Technique: Two-panel axial: CT | PSMA PET, 18F-PSMA tracer. acquired on Siemens Biograph mCT Flow 20. slice position z = -426 mm. PET matrix 200×200, 4.1 mm in-plane voxel size.
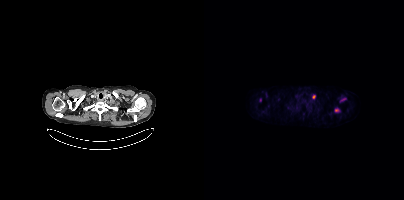
Findings: Coordinates are pixels of the whole 404×200 image, on the PET (right) panel. PSMA-avid tumor lesion bounding boxes (x1, y1, x2, y2): x1=335 y1=108 x2=339 y2=111 | x1=341 y1=98 x2=345 y2=100. Small PSMA-avid foci (2 to 4 PET voxels across) near (center x, center y): (313, 96) | (260, 99).